Paired axial CT (left) and PSMA PET (right), 18F-PSMA tracer. Acquired on Siemens Biograph mCT Flow 20.
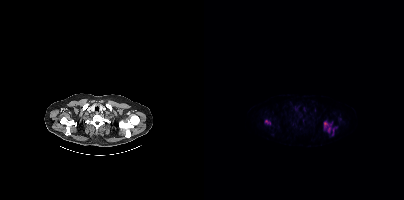
Coordinates are pixels of the whole 404×200 image, on the PET (right) panel. PSMA-avid tumor lesion bounding boxes (partial; 4 more foci not listed):
| # | x0 | y0 | x1 | y1 |
|---|---|---|---|---|
| 1 | 324 | 121 | 331 | 132 |
| 2 | 332 | 128 | 334 | 135 |
Small PSMA-avid focus (2 to 4 PET voxels across) near (center x, center y): (266, 121).